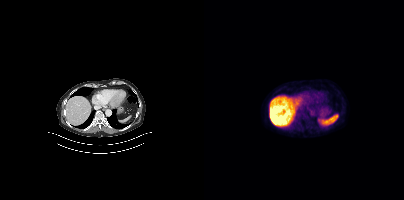
Technique: Left: CT. Right: PSMA PET, same axial level, 18F-PSMA tracer.
Findings: Negative for PSMA-avid disease on this slice.